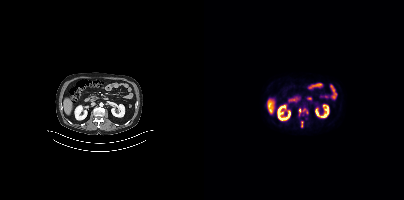
{"modality":"PSMA PET/CT","view":"axial","tracer":"18F-PSMA","image_size":[404,200],"boxes_on":"pet_panel","coord_format":"x0,y0,x1,y1","partial":true,"lesion_bboxes":[[299,108,301,112],[301,121,303,127]],"small_foci_centers":[[304,109]]}